Paired axial CT (left) and PSMA PET (right), 18F-PSMA tracer. Acquired on Siemens Biograph mCT Flow 20. Slice 131 of 387.
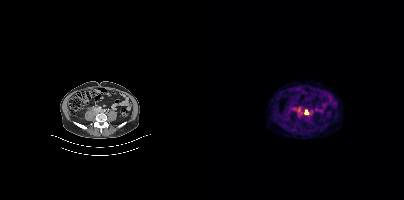
Coordinates are pixels of the whole 404×200 image, on the PET (right) panel. PSMA-avid tumor lesion bounding boxes:
| # | x0 | y0 | x1 | y1 |
|---|---|---|---|---|
| 1 | 296 | 108 | 301 | 114 |
| 2 | 304 | 110 | 308 | 114 |